Left: CT. Right: PSMA PET, same axial level, 68Ga-PSMA tracer.
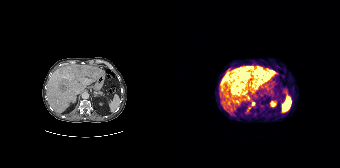
Coordinates are pixels of the whole 340×168 image, on the PET (right) panel. PSMA-avid tumor lesion bounding boxes (partial; 2 more foci not listed):
| # | x0 | y0 | x1 | y1 |
|---|---|---|---|---|
| 1 | 237 | 67 | 260 | 81 |
| 2 | 230 | 83 | 245 | 95 |
| 3 | 264 | 72 | 271 | 78 |
| 4 | 252 | 80 | 260 | 85 |
| 5 | 222 | 75 | 227 | 81 |
Small PSMA-avid foci (2 to 4 PET voxels across) near (center x, center y): (253, 103); (261, 75); (238, 80).